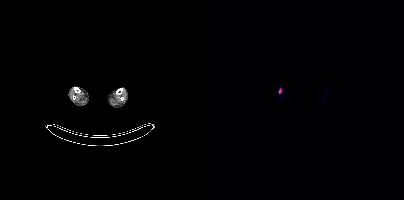
Technique: Left: CT. Right: PSMA PET, same axial level, 18F-PSMA tracer. slice position z = -1721 mm.
Findings: Coordinates are pixels of the whole 404×200 image, on the PET (right) panel. PSMA-avid tumor lesion bounding box (x0,y0,x1,y1): [278,88,281,93].